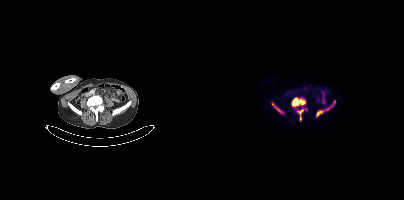
Left: CT. Right: PSMA PET, same axial level, 18F-PSMA tracer. Acquired on Siemens Biograph mCT Flow 20. PET matrix 200×200, 4.1 mm in-plane voxel size. Coordinates are pixels of the whole 404×200 image, on the PET (right) panel. (showing 4 of 5 foci) PSMA-avid tumor lesion bounding boxes (x0, y0)-(x1, y1): (291, 97)-(305, 107) | (316, 100)-(335, 116) | (272, 103)-(281, 112) | (296, 109)-(303, 120).